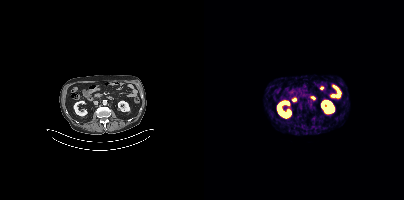
modality: PSMA PET/CT | tracer: [68Ga]Ga-PSMA-11 | view: axial
No PSMA-avid tumor lesions on this slice.